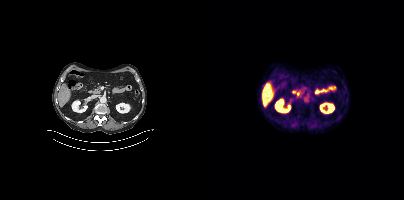
Findings: This slice has no annotated PSMA-avid lesion.
Technique: Left: CT. Right: PSMA PET, same axial level, [18F]PSMA-1007 tracer. acquired on Siemens Biograph mCT Flow 20. slice position z = -534 mm.